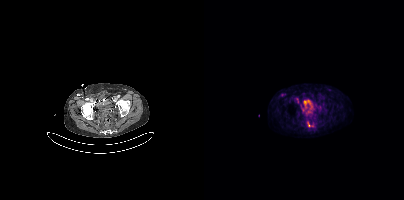
Coordinates are pixels of the whole 404×200 image, on the PET (right) panel. PSMA-avid tumor lesion bounding boxes (partial; 2 more foci not listed):
| # | x0 | y0 | x1 | y1 |
|---|---|---|---|---|
| 1 | 307 | 122 | 313 | 126 |
Small PSMA-avid foci (2 to 4 PET voxels across) near (center x, center y): (282, 95); (297, 99); (303, 110); (308, 111).
Paired axial CT (left) and PSMA PET (right), [18F]PSMA-1007 tracer.